Technique: Paired axial CT (left) and PSMA PET (right), 68Ga tracer.
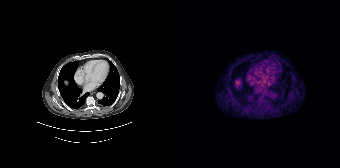
Findings: Negative for PSMA-avid disease on this slice.